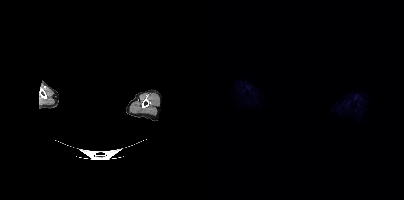
Two-panel axial: CT | PSMA PET, 18F tracer. PET matrix 200×200, 4.1 mm in-plane voxel size. The head region is masked for de-identification. No PSMA-avid tumor lesions on this slice.